Face de-identified by blanking a block of the head.
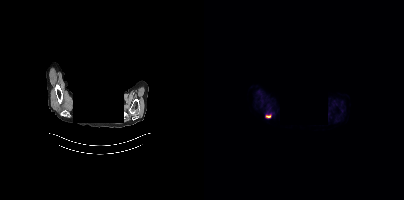
Coordinates are pixels of the whole 404×200 image, on the PET (right) panel. PSMA-avid tumor lesion bounding box (x1, y1, x2, y2): x1=266 y1=116 x2=270 y2=117.